Paired axial CT (left) and PSMA PET (right), 18F tracer.
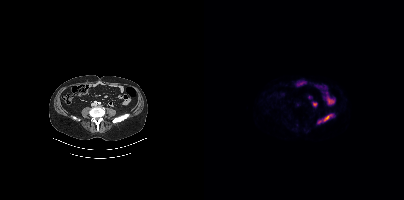
Coordinates are pixels of the whole 404×200 image, on the PET (right) panel. PSMA-avid tumor lesion bounding box (x0,y0,x1,y1): [324,114,332,120]. Small PSMA-avid focus (2 to 4 PET voxels across) near (center x, center y): (319, 121).